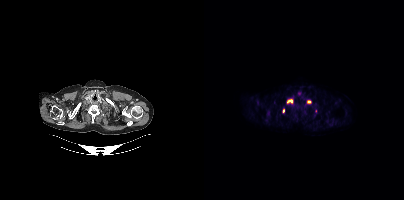
Coordinates are pixels of the whole 404×200 image, on the PET (right) panel. (showing 3 of 4 foci) PSMA-avid tumor lesion bounding boxes (x0, y0)-(x1, y1): (286, 99)-(292, 104) | (307, 100)-(311, 103). Small PSMA-avid focus (2 to 4 PET voxels across) near (center x, center y): (283, 110).